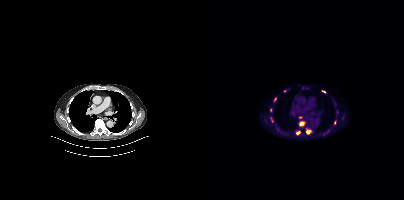
Coordinates are pixels of the whole 404×200 image, on the PET (right) panel. (showing 9 of 10 foci) Small PSMA-avid foci (2 to 4 PET voxels across) near (center x, center y): (323, 91), (308, 132), (301, 123), (298, 133), (334, 122), (284, 91), (270, 110), (272, 120), (275, 98). Left: CT. Right: PSMA PET, same axial level, [18F]PSMA-1007 tracer. Slice 286 of 413.